- Two-panel axial: CT | PSMA PET, [18F]PSMA-1007 tracer
- acquired on Siemens Biograph mCT Flow 20
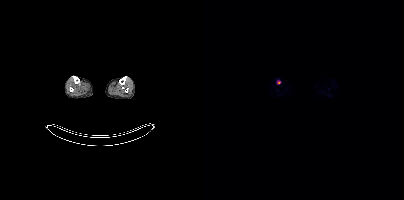
Findings: Coordinates are pixels of the whole 404×200 image, on the PET (right) panel. Small PSMA-avid focus (2 to 4 PET voxels across) near (center x, center y): (278, 82).